modality: PSMA PET/CT | tracer: 18F-PSMA | view: axial | PET matrix: 200×200
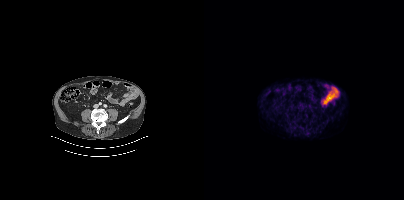
No PSMA-avid tumor lesions on this slice.